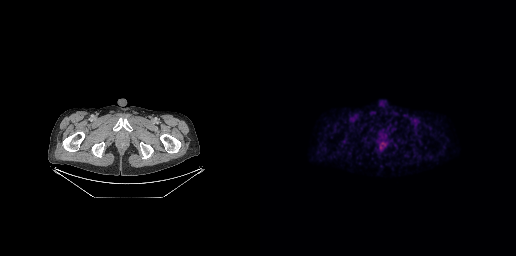
Technique: Two-panel axial: CT | PSMA PET, 18F tracer. acquired on GE Discovery 690. slice position z = -754 mm. PET matrix 256×256, 2.7 mm in-plane voxel size.
Findings: Coordinates are pixels of the whole 516×256 image, on the PET (right) panel. PSMA-avid tumor lesion bounding box (x1, y1, x2, y2): x1=381 y1=142 x2=385 y2=144.